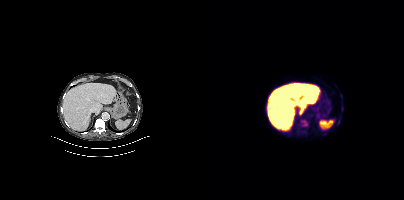
Coordinates are pixels of the whole 404×200 image, on the PET (right) panel. PSMA-avid tumor lesion bounding boxes (partial; 2 more foci not listed):
| # | x0 | y0 | x1 | y1 |
|---|---|---|---|---|
| 1 | 300 | 119 | 308 | 126 |
Two-panel axial: CT | PSMA PET, [18F]PSMA-1007 tracer.